- Left: CT. Right: PSMA PET, same axial level, [18F]PSMA-1007 tracer
- slice 48 of 401
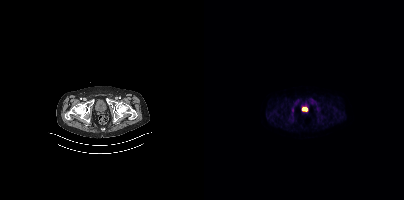
Findings: Coordinates are pixels of the whole 404×200 image, on the PET (right) panel. PSMA-avid tumor lesion bounding box (x0,y0,x1,y1): [302,108,307,110].